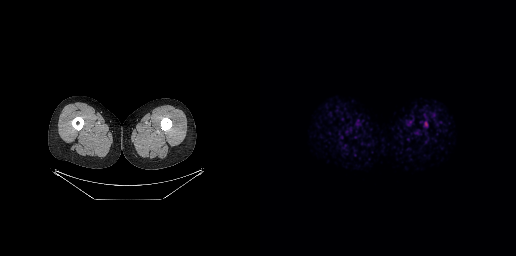
Technique: Paired axial CT (left) and PSMA PET (right), [68Ga]Ga-PSMA-11 tracer. slice position z = -1135 mm.
Findings: This slice has no annotated PSMA-avid lesion.